Left: CT. Right: PSMA PET, same axial level, [18F]PSMA-1007 tracer. Slice position z = -561 mm. PET matrix 200×200, 4.1 mm in-plane voxel size.
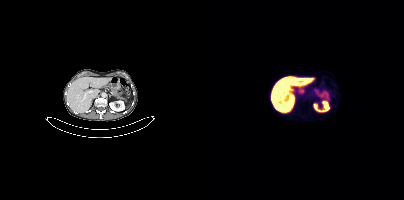
This slice has no annotated PSMA-avid lesion.